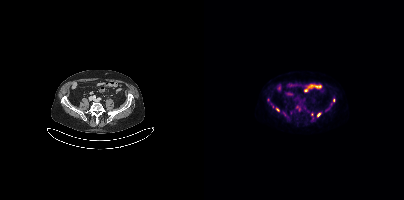
{"modality":"PSMA PET/CT","view":"axial","tracer":"18F","image_size":[404,200],"boxes_on":"pet_panel","coord_format":"x0,y0,x1,y1","partial":true,"lesion_bboxes":[],"small_foci_centers":[[277,109],[268,99],[318,114]]}